Left: CT. Right: PSMA PET, same axial level, [18F]PSMA-1007 tracer. Acquired on Siemens Biograph mCT Flow 20. PET matrix 200×200, 4.1 mm in-plane voxel size.
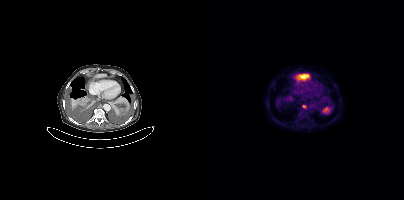
Coordinates are pixels of the whole 404×200 image, on the PET (right) panel. PSMA-avid tumor lesion bounding box (x1, y1, x2, y2): x1=302 y1=105 x2=306 y2=108.